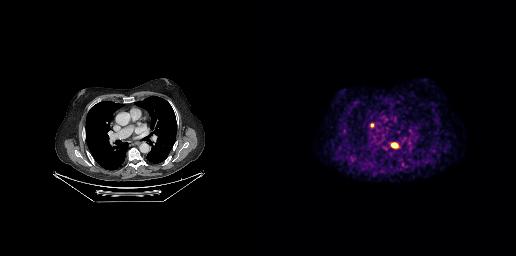
Coordinates are pixels of the whole 516×256 image, on the PET (right) panel. PSMA-avid tumor lesion bounding boxes (x1, y1, x2, y2): x1=392 y1=143 x2=397 y2=147 / x1=370 y1=123 x2=373 y2=127. Two-panel axial: CT | PSMA PET, 18F-PSMA tracer. Slice 191 of 263.